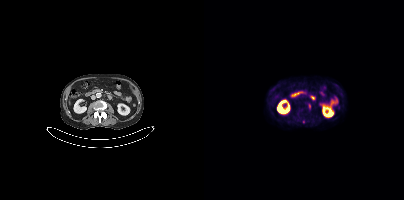
Coordinates are pixels of the whole 404×200 image, on the PET (right) panel. Small PSMA-avid focus (2 to 4 PET voxels across) near (center x, center y): (309, 105).